Technique: Two-panel axial: CT | PSMA PET, 18F tracer. acquired on Siemens Biograph mCT Flow 20.
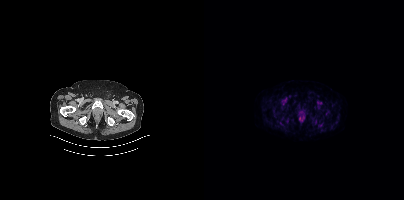
Findings: No PSMA-avid tumor lesions on this slice.